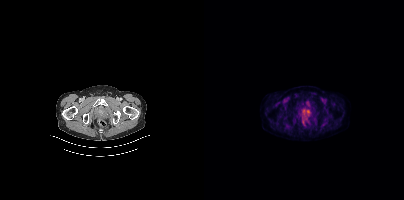
Paired axial CT (left) and PSMA PET (right), [18F]PSMA-1007 tracer. Acquired on Siemens Biograph mCT Flow 20. Slice 65 of 401. PET matrix 200×200, 4.1 mm in-plane voxel size. Coordinates are pixels of the whole 404×200 image, on the PET (right) panel. PSMA-avid tumor lesion bounding box (x1, y1, x2, y2): x1=304 y1=110 x2=309 y2=113.